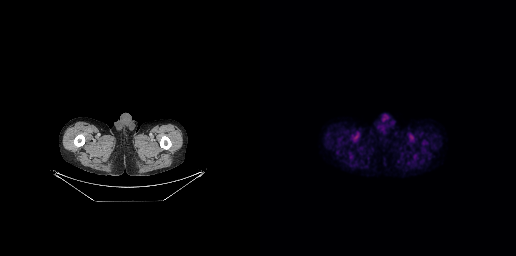
This slice has no annotated PSMA-avid lesion. Two-panel axial: CT | PSMA PET, [18F]PSMA-1007 tracer. Acquired on GE Discovery 690. PET matrix 256×256, 2.7 mm in-plane voxel size.